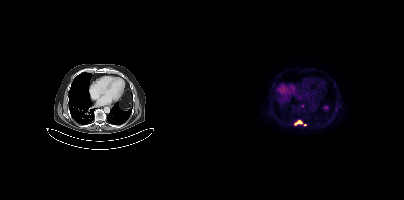
Coordinates are pixels of the whole 404×200 image, on the PET (right) panel. (showing 1 of 2 foci) PSMA-avid tumor lesion bounding box (x1, y1, x2, y2): x1=295 y1=120 x2=301 y2=124.